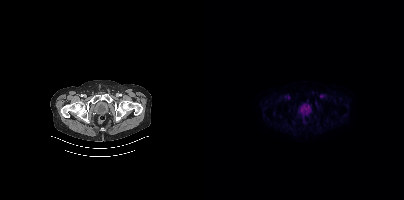
- Paired axial CT (left) and PSMA PET (right), 18F-PSMA tracer
- slice position z = -1565 mm
- PET matrix 200×200, 4.1 mm in-plane voxel size
Findings: Negative for PSMA-avid disease on this slice.